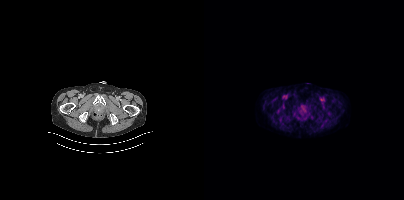
modality: PSMA PET/CT | tracer: [18F]PSMA-1007 | view: axial
Coordinates are pixels of the whole 404×200 image, on the PET (right) panel. PSMA-avid tumor lesion bounding box (x0, y0)-(x1, y1): (299, 106)-(306, 114).